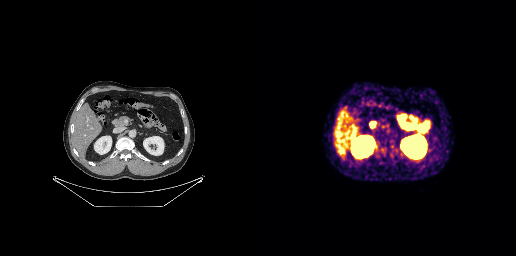
No tumor lesions annotated on this slice. Two-panel axial: CT | PSMA PET, 68Ga tracer. Acquired on GE Discovery 690. PET matrix 256×256, 2.7 mm in-plane voxel size.